Paired axial CT (left) and PSMA PET (right), 68Ga tracer. Slice position z = -1034 mm. PET matrix 256×256, 2.7 mm in-plane voxel size.
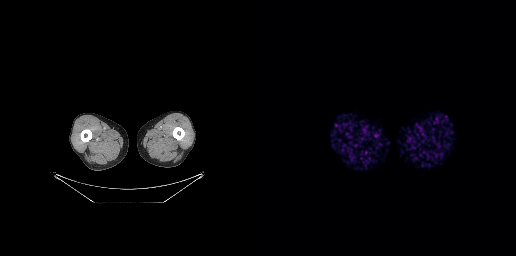
No tumor lesions annotated on this slice.